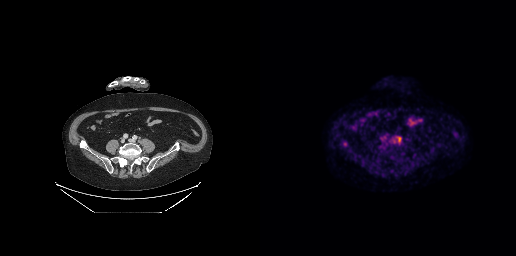
Coordinates are pixels of the whole 516×256 image, on the PET (right) panel. (showing 1 of 2 foci) PSMA-avid tumor lesion bounding box (x0, y0)-(x1, y1): (396, 137)-(401, 142).